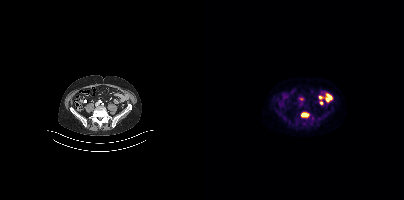
Coordinates are pixels of the whole 404×200 image, on the PET (right) panel. PSMA-avid tumor lesion bounding boxes:
| # | x0 | y0 | x1 | y1 |
|---|---|---|---|---|
| 1 | 301 | 112 | 309 | 117 |
Paired axial CT (left) and PSMA PET (right), [18F]PSMA-1007 tracer. Slice 116 of 356. PET matrix 200×200, 4.1 mm in-plane voxel size.